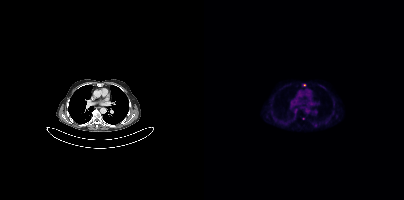
Coordinates are pixels of the whole 404×200 image, on the PET (right) panel. Small PSMA-avid focus (2 to 4 PET voxels across) near (center x, center y): (304, 84).